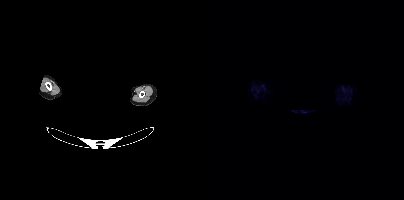
modality: PSMA PET/CT | tracer: [18F]PSMA-1007 | view: axial | PET matrix: 200×200 | redaction: face masked with black rectangle
Negative for PSMA-avid disease on this slice.